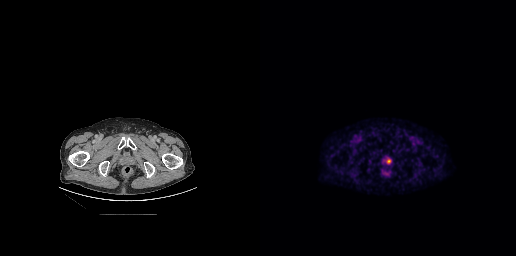
{"modality":"PSMA PET/CT","view":"axial","tracer":"[18F]PSMA-1007","image_size":[516,256],"boxes_on":"pet_panel","coord_format":"x0,y0,x1,y1","lesion_bboxes":[[386,158,391,164]]}